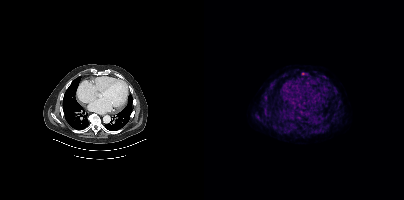
Coordinates are pixels of the whole 404×200 image, on the PET (right) panel. Small PSMA-avid focus (2 to 4 PET voxels across) near (center x, center y): (303, 73).